modality: PSMA PET/CT | tracer: [68Ga]Ga-PSMA-11 | view: axial | PET matrix: 168×168
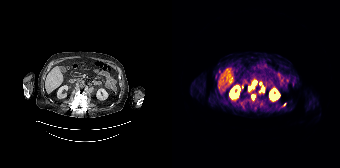
Coordinates are pixels of the whole 340×168 image, on the PET (right) panel. PSMA-avid tumor lesion bounding boxes (x0, y0)-(x1, y1): (248, 81)-(256, 89) / (262, 87)-(264, 91) / (252, 95)-(254, 99). Small PSMA-avid foci (2 to 4 PET voxels across) near (center x, center y): (260, 83) / (284, 104).